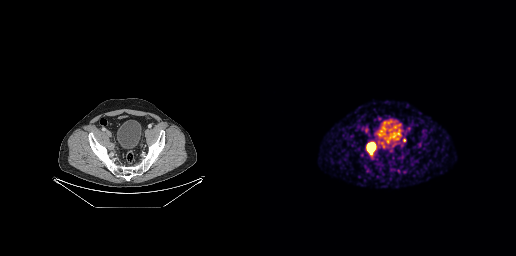
Left: CT. Right: PSMA PET, same axial level, 68Ga-PSMA tracer. Slice position z = -858 mm. Coordinates are pixels of the whole 516×256 image, on the PET (right) panel. PSMA-avid tumor lesion bounding box (x1, y1, x2, y2): x1=366 y1=142 x2=376 y2=155. Small PSMA-avid focus (2 to 4 PET voxels across) near (center x, center y): (404, 140).